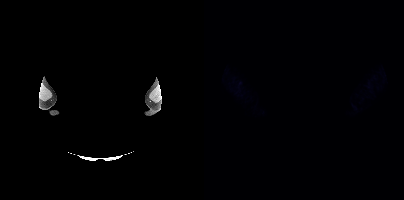
modality: PSMA PET/CT | tracer: 18F | view: axial | PET matrix: 200×200 | redaction: facial region redacted
No tumor lesions annotated on this slice.